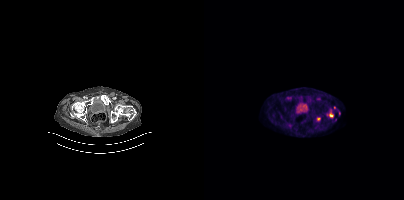
Only PSMA-avid lesion pieces thinner than 2 PET voxels on this slice (not listed).